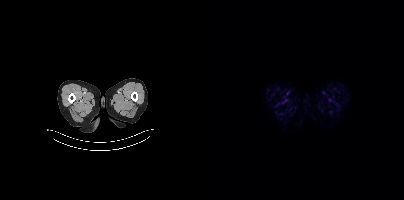
modality: PSMA PET/CT | tracer: 18F | view: axial
No tumor lesions annotated on this slice.